Left: CT. Right: PSMA PET, same axial level, [18F]PSMA-1007 tracer.
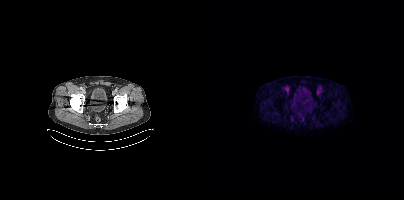
No tumor lesions annotated on this slice.